A rectangular block over the head has been blanked out for de-identification.
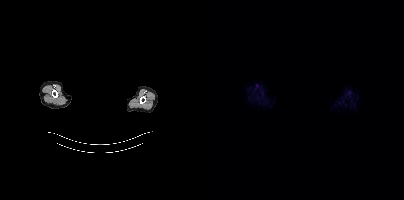
This slice has no annotated PSMA-avid lesion.